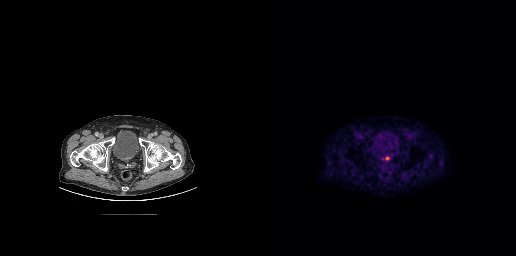
{"modality":"PSMA PET/CT","view":"axial","tracer":"[18F]PSMA-1007","image_size":[516,256],"boxes_on":"pet_panel","coord_format":"x0,y0,x1,y1","lesion_bboxes":[[385,156,389,160]]}